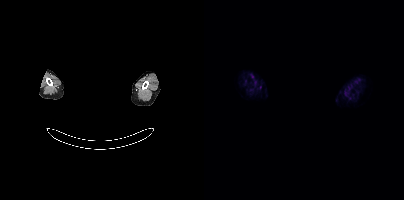
A rectangular block over the head has been blanked out for de-identification. Left: CT. Right: PSMA PET, same axial level, [18F]PSMA-1007 tracer. Acquired on Siemens Biograph mCT Flow 20. PET matrix 200×200, 4.1 mm in-plane voxel size. This slice has no annotated PSMA-avid lesion.